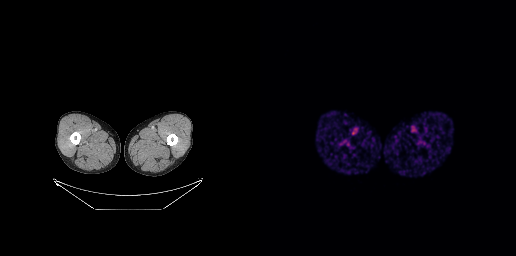
Findings: No tumor lesions annotated on this slice.
Technique: Two-panel axial: CT | PSMA PET, [68Ga]Ga-PSMA-11 tracer. slice 16 of 263. PET matrix 256×256, 2.7 mm in-plane voxel size.